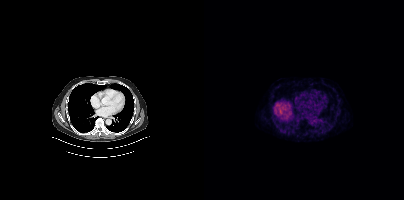
This slice has no annotated PSMA-avid lesion.